Paired axial CT (left) and PSMA PET (right), [68Ga]Ga-PSMA-11 tracer.
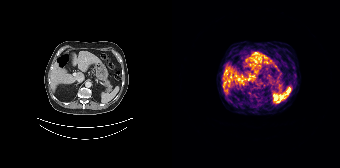
Negative for PSMA-avid disease on this slice.